Technique: Two-panel axial: CT | PSMA PET, 18F tracer. slice position z = 62 mm. PET matrix 200×200, 4.1 mm in-plane voxel size.
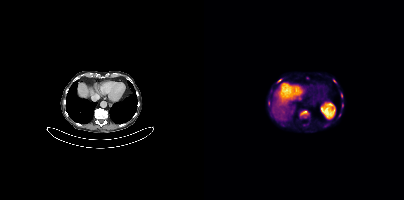
Findings: Coordinates are pixels of the whole 404×200 image, on the PET (right) panel. (showing 5 of 6 foci) PSMA-avid tumor lesion bounding boxes (x0,y0,x1,y1): [300,110,308,115], [277,79,281,82], [341,93,342,97]. Small PSMA-avid foci (2 to 4 PET voxels across) near (center x, center y): (342, 105), (334, 81).